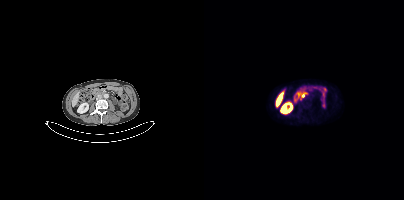
{"modality":"PSMA PET/CT","view":"axial","tracer":"18F","image_size":[404,200],"boxes_on":"pet_panel","coord_format":"x0,y0,x1,y1","lesion_bboxes":[],"small_foci_centers":[[303,96]]}